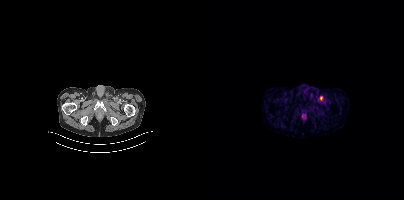
Coordinates are pixels of the whole 404×200 image, on the PET (right) panel. Small PSMA-avid focus (2 to 4 PET voxels across) near (center x, center y): (321, 97).